modality: PSMA PET/CT | tracer: [18F]PSMA-1007 | view: axial
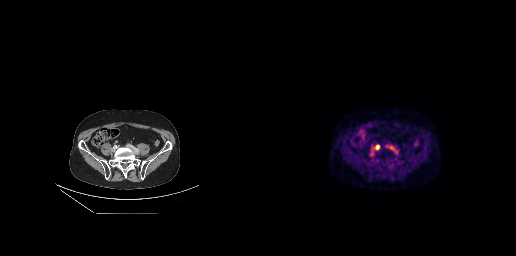
Coordinates are pixels of the whole 516×256 image, on the PET (right) panel. PSMA-avid tumor lesion bounding box (x0,y0,x1,y1): [375,145,379,149].